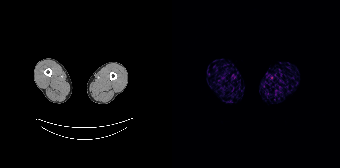
Two-panel axial: CT | PSMA PET, 68Ga-PSMA tracer. Negative for PSMA-avid disease on this slice.